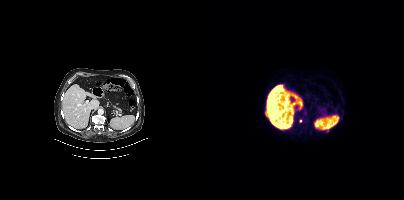
{"modality":"PSMA PET/CT","view":"axial","tracer":"18F","image_size":[404,200],"boxes_on":"pet_panel","coord_format":"x0,y0,x1,y1","lesion_bboxes":[],"small_foci_centers":[[300,121],[327,130]]}